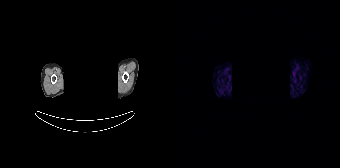
Findings: No tumor lesions annotated on this slice.
Technique: Paired axial CT (left) and PSMA PET (right), 68Ga-PSMA tracer.
Note: Privacy masking over the head, with the pixels inside a rectangle set to black.